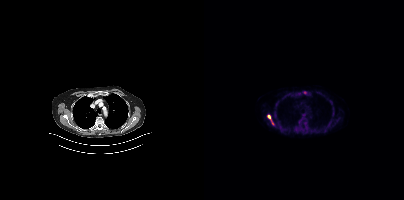
Technique: Two-panel axial: CT | PSMA PET, 18F tracer. PET matrix 200×200, 4.1 mm in-plane voxel size.
Findings: Coordinates are pixels of the whole 404×200 image, on the PET (right) panel. PSMA-avid tumor lesion bounding box (x1, y1, x2, y2): x1=268 y1=115 x2=274 y2=125. Small PSMA-avid focus (2 to 4 PET voxels across) near (center x, center y): (305, 92).